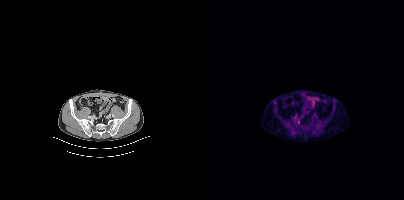
Paired axial CT (left) and PSMA PET (right), 18F tracer. Coordinates are pixels of the whole 404×200 image, on the PET (right) panel. Small PSMA-avid focus (2 to 4 PET voxels across) near (center x, center y): (298, 121).